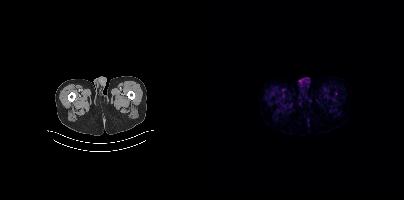
Technique: Two-panel axial: CT | PSMA PET, 18F tracer.
Findings: Only PSMA-avid lesion pieces thinner than 2 PET voxels on this slice (not listed).